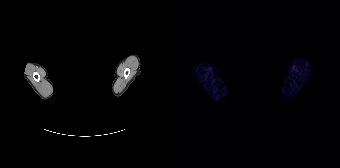
{"modality":"PSMA PET/CT","view":"axial","tracer":"68Ga-PSMA","image_size":[340,168],"boxes_on":"pet_panel","coord_format":"x0,y0,x1,y1","psma_avid_lesions":false,"redaction":"head region blanked (face removed)"}